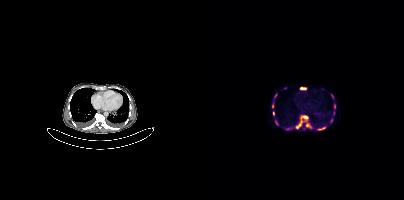
Paired axial CT (left) and PSMA PET (right), 68Ga tracer. Acquired on Siemens Biograph mCT Flow 20. PET matrix 200×200, 4.1 mm in-plane voxel size. Coordinates are pixels of the whole 404×200 image, on the PET (right) panel. (showing 10 of 16 foci) PSMA-avid tumor lesion bounding boxes (x0, y0)-(x1, y1): (296, 115)-(308, 128); (318, 127)-(325, 130); (300, 87)-(306, 89); (306, 124)-(310, 127). Small PSMA-avid foci (2 to 4 PET voxels across) near (center x, center y): (334, 106); (273, 113); (287, 128); (331, 120); (332, 96); (275, 121).